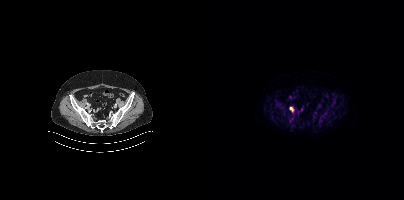
modality: PSMA PET/CT | tracer: 18F-PSMA | view: axial | PET matrix: 200×200
Coordinates are pixels of the whole 404×200 image, on the PET (right) panel. PSMA-avid tumor lesion bounding box (x1, y1, x2, y2): x1=290 y1=107 x2=293 y2=111.